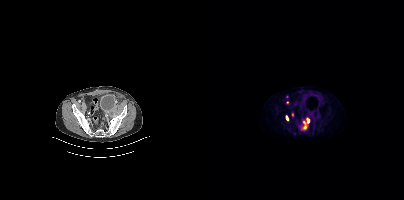
{"modality":"PSMA PET/CT","view":"axial","tracer":"18F","image_size":[404,200],"boxes_on":"pet_panel","coord_format":"x0,y0,x1,y1","lesion_bboxes":[[303,118,309,129],[286,115,288,120]],"small_foci_centers":[[287,96],[292,114],[287,102]]}